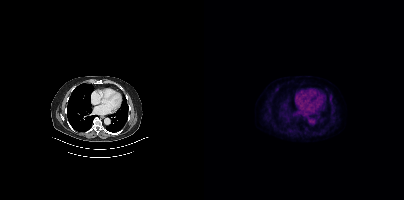
Paired axial CT (left) and PSMA PET (right), 18F-PSMA tracer. Slice 235 of 381. PET matrix 200×200, 4.1 mm in-plane voxel size. This slice has no annotated PSMA-avid lesion.